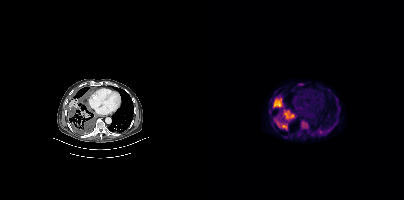
Findings: Coordinates are pixels of the whole 404×200 image, on the PET (right) panel. PSMA-avid tumor lesion bounding boxes (x0,y0,x1,y1): [273,97,283,108], [283,109,293,119], [301,120,308,129], [274,118,280,125], [280,124,287,129]. Small PSMA-avid focus (2 to 4 PET voxels across) near (center x, center y): (319, 132).
- Left: CT. Right: PSMA PET, same axial level, 18F-PSMA tracer
- acquired on Siemens Biograph mCT Flow 20
- slice 279 of 452
- PET matrix 200×200, 4.1 mm in-plane voxel size